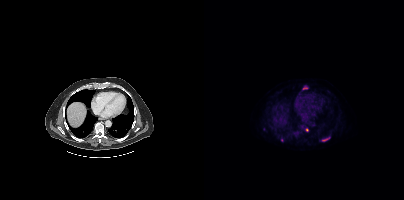
Coordinates are pixels of the whole 404×200 image, on the PET (right) panel. (showing 3 of 5 foci) PSMA-avid tumor lesion bounding box (x0,y0,x1,y1): [322,137,329,141]. Small PSMA-avid foci (2 to 4 PET voxels across) near (center x, center y): (307, 130), (281, 140). Left: CT. Right: PSMA PET, same axial level, 18F tracer. Acquired on Siemens Biograph mCT Flow 20. Slice 266 of 417.